- Two-panel axial: CT | PSMA PET, 18F tracer
- acquired on Siemens Biograph mCT Flow 20
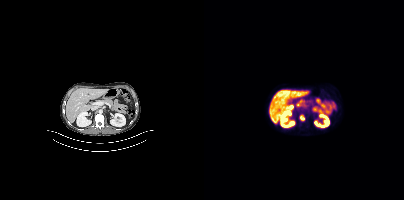
Findings: Coordinates are pixels of the whole 404×200 image, on the PET (right) panel. PSMA-avid tumor lesion bounding box (x0,y0,x1,y1): [300,115,304,120].